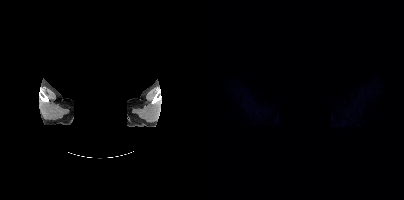
{"modality":"PSMA PET/CT","view":"axial","tracer":"18F-PSMA","image_size":[404,200],"boxes_on":"pet_panel","coord_format":"x0,y0,x1,y1","psma_avid_lesions":false,"deidentification":"face masked with black rectangle"}